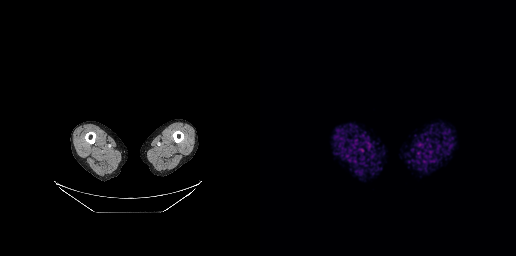
No PSMA-avid tumor lesions on this slice. Paired axial CT (left) and PSMA PET (right), 68Ga-PSMA tracer. Slice 8 of 263. PET matrix 256×256, 2.7 mm in-plane voxel size.